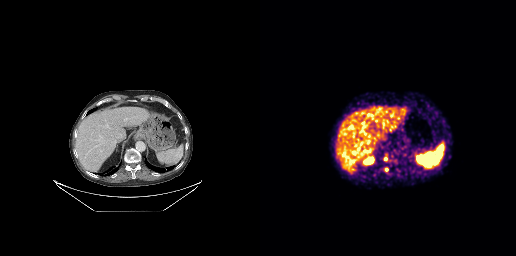
Coordinates are pixels of the whole 516×256 image, on the PET (right) panel. (showing 2 of 3 foci) Small PSMA-avid foci (2 to 4 PET voxels across) near (center x, center y): (386, 169), (385, 158).